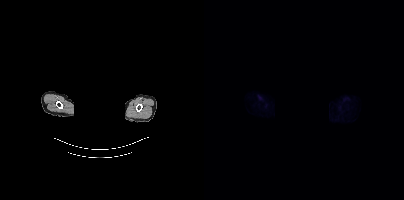
Negative for PSMA-avid disease on this slice.
A rectangular block over the head has been blanked out for de-identification.